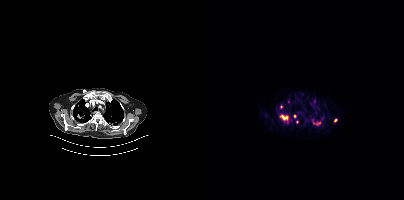
Two-panel axial: CT | PSMA PET, 18F-PSMA tracer. Acquired on Siemens Biograph mCT Flow 20. Coordinates are pixels of the whole 404×200 image, on the PET (right) panel. PSMA-avid tumor lesion bounding boxes (x0,y0,x1,y1): [280,115,288,122] [313,120,321,126]. Small PSMA-avid foci (2 to 4 PET voxels across) near (center x, center y): (281, 106) (335, 120) (295, 116) (297, 122) (288, 101) (291, 120).